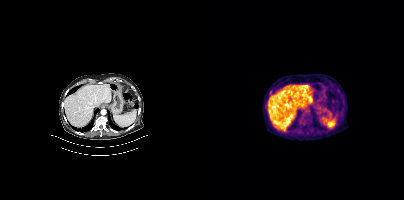
Negative for PSMA-avid disease on this slice. Left: CT. Right: PSMA PET, same axial level, 18F-PSMA tracer. Slice 229 of 397.